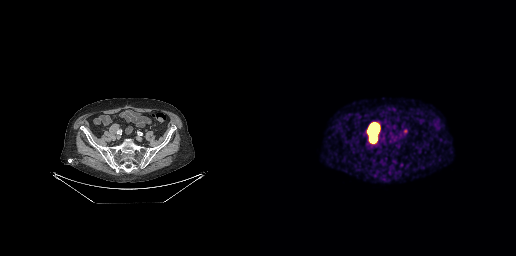
{"modality":"PSMA PET/CT","view":"axial","tracer":"[68Ga]Ga-PSMA-11","image_size":[516,256],"boxes_on":"pet_panel","coord_format":"x0,y0,x1,y1","lesion_bboxes":[[369,124,378,141]]}